Technique: Left: CT. Right: PSMA PET, same axial level, [68Ga]Ga-PSMA-11 tracer. slice position z = -986 mm.
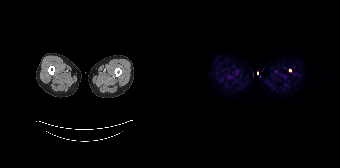
Findings: Coordinates are pixels of the whole 340×168 image, on the PET (right) panel. Small PSMA-avid focus (2 to 4 PET voxels across) near (center x, center y): (289, 70).